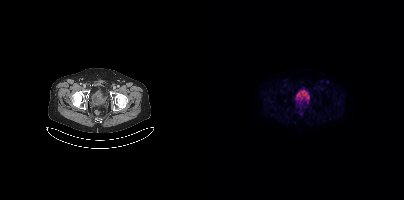
Findings: This slice has no annotated PSMA-avid lesion.
Technique: Left: CT. Right: PSMA PET, same axial level, 18F tracer. slice position z = -762 mm.